modality: PSMA PET/CT | tracer: 18F | view: axial
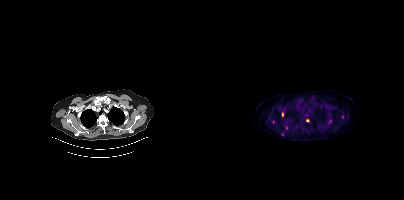
Coordinates are pixels of the whole 404×200 image, on the PET (right) panel. (showing 6 of 7 foci) Small PSMA-avid foci (2 to 4 PET voxels across) near (center x, center y): (282, 114); (286, 128); (307, 120); (282, 134); (273, 122); (342, 117).